Technique: Two-panel axial: CT | PSMA PET, [18F]PSMA-1007 tracer.
Note: Privacy masking over the head, with the pixels inside a rectangle set to black.
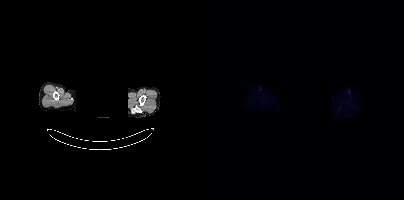
Findings: No tumor lesions annotated on this slice.